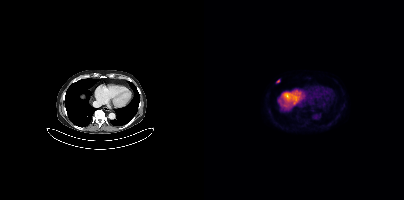
Left: CT. Right: PSMA PET, same axial level, [18F]PSMA-1007 tracer. PET matrix 200×200, 4.1 mm in-plane voxel size. Coordinates are pixels of the whole 404×200 image, on the PET (right) panel. Small PSMA-avid focus (2 to 4 PET voxels across) near (center x, center y): (278, 80).